Technique: Left: CT. Right: PSMA PET, same axial level, [18F]PSMA-1007 tracer. slice position z = -410 mm. PET matrix 200×200, 4.1 mm in-plane voxel size.
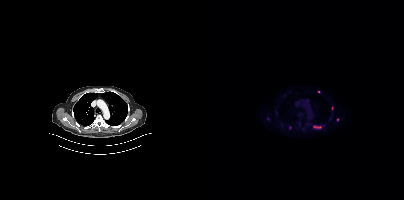
Findings: Coordinates are pixels of the whole 404×200 image, on the PET (right) panel. (showing 1 of 5 foci) PSMA-avid tumor lesion bounding box (x1, y1, x2, y2): x1=313 y1=126 x2=321 y2=128.